Technique: Two-panel axial: CT | PSMA PET, [18F]PSMA-1007 tracer. acquired on Siemens Biograph mCT Flow 20.
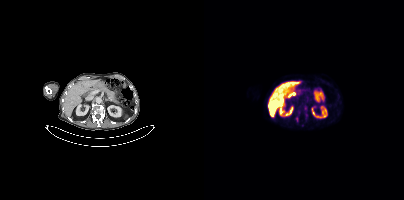
Findings: Coordinates are pixels of the whole 404×200 image, on the PET (right) panel. (showing 2 of 4 foci) PSMA-avid tumor lesion bounding box (x1, y1, x2, y2): x1=298 y1=110 x2=300 y2=114. Small PSMA-avid focus (2 to 4 PET voxels across) near (center x, center y): (302, 125).